A rectangle over the head was blacked out to remove identifiable facial features.
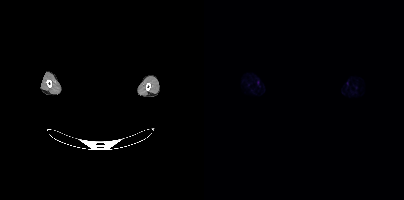
Negative for PSMA-avid disease on this slice.